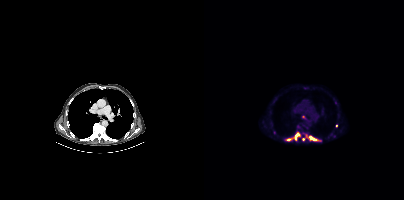
Coordinates are pixels of the whole 404×200 image, on the PET (right) panel. (showing 5 of 8 foci) PSMA-avid tumor lesion bounding boxes (x1, y1, x2, y2): x1=306 y1=135 x2=316 y2=140 / x1=294 y1=133 x2=300 y2=140 / x1=287 y1=138 x2=291 y2=140. Small PSMA-avid foci (2 to 4 PET voxels across) near (center x, center y): (336, 125) / (303, 139).